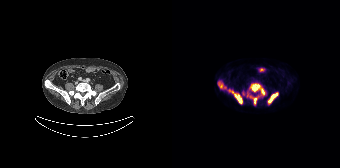
Coordinates are pixels of the whole 340×168 image, on the PET (right) panel. (showing 6 of 7 foci) PSMA-avid tumor lesion bounding boxes (x1, y1, x2, y2): x1=250 y1=83 x2=265 y2=95 | x1=228 y1=89 x2=242 y2=103 | x1=268 y1=92 x2=278 y2=104 | x1=218 y1=81 x2=226 y2=88 | x1=250 y1=96 x2=258 y2=104. Small PSMA-avid focus (2 to 4 PET voxels across) near (center x, center y): (247, 95).